Technique: Two-panel axial: CT | PSMA PET, [18F]PSMA-1007 tracer. slice position z = -950 mm.
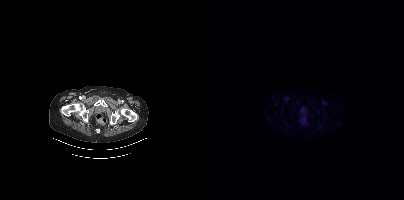
Findings: No tumor lesions annotated on this slice.